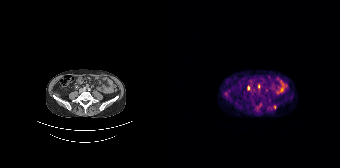
Findings: Coordinates are pixels of the whole 340×168 image, on the PET (right) panel. PSMA-avid tumor lesion bounding boxes (x0, y0)-(x1, y1): (247, 86)-(249, 90) | (258, 84)-(260, 88). Small PSMA-avid focus (2 to 4 PET voxels across) near (center x, center y): (274, 107).
Technique: Paired axial CT (left) and PSMA PET (right), 68Ga tracer.